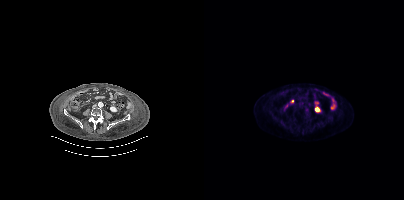
Two-panel axial: CT | PSMA PET, [18F]PSMA-1007 tracer. Coordinates are pixels of the whole 404×200 image, on the PET (right) panel. Small PSMA-avid focus (2 to 4 PET voxels across) near (center x, center y): (306, 110).